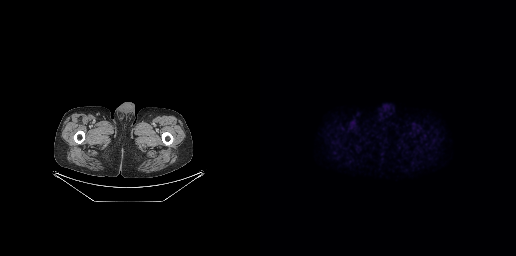
{"modality":"PSMA PET/CT","view":"axial","tracer":"[18F]PSMA-1007","image_size":[516,256],"boxes_on":"pet_panel","coord_format":"x0,y0,x1,y1","psma_avid_lesions":false}